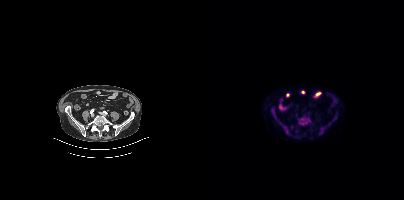
Coordinates are pixels of the whole 404×200 image, on the PET (right) panel. (showing 2 of 3 foci) PSMA-avid tumor lesion bounding boxes (x1, y1, x2, y2): x1=299 y1=115 x2=309 y2=125; x1=279 y1=122 x2=285 y2=130.